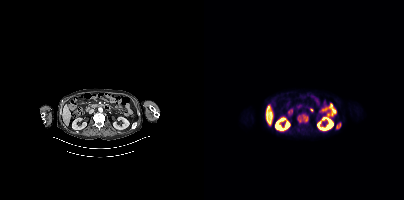
{"image_size":[404,200],"boxes_on":"pet_panel","coord_format":"x0,y0,x1,y1","lesion_bboxes":[[297,114,308,122],[336,122,341,129]],"modality":"PSMA PET/CT","view":"axial","tracer":"18F"}